Two-panel axial: CT | PSMA PET, [68Ga]Ga-PSMA-11 tracer. Acquired on Siemens Biograph mCT Flow 20. Slice position z = -815 mm. PET matrix 200×200, 4.1 mm in-plane voxel size. Facial anatomy redacted by setting a rectangular region of the head to black.
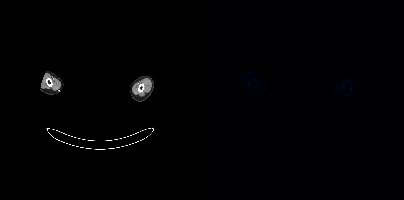
No PSMA-avid tumor lesions on this slice.